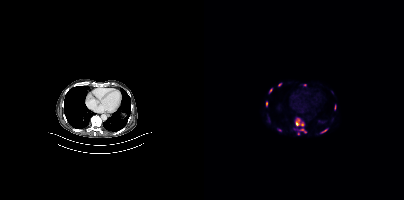
Findings: Coordinates are pixels of the whole 404×200 image, on the PET (right) panel. (showing 8 of 11 foci) PSMA-avid tumor lesion bounding boxes (x0,y0,x1,y1): [295,118,304,126]; [297,128,306,133]; [320,128,327,133]; [266,101,267,106]. Small PSMA-avid foci (2 to 4 PET voxels across) near (center x, center y): (270, 90); (298, 133); (304, 84); (279, 84).
- Paired axial CT (left) and PSMA PET (right), 18F-PSMA tracer
- acquired on Siemens Biograph mCT Flow 20
- slice 246 of 387
- PET matrix 200×200, 4.1 mm in-plane voxel size